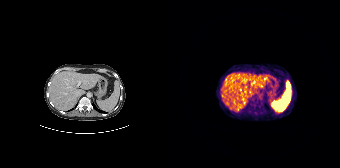
Negative for PSMA-avid disease on this slice.